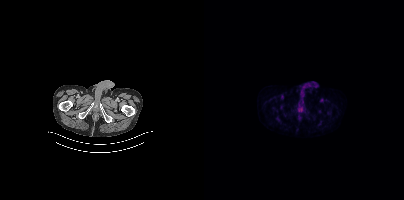
{"modality":"PSMA PET/CT","view":"axial","tracer":"18F-PSMA","image_size":[404,200],"boxes_on":"pet_panel","coord_format":"x0,y0,x1,y1","psma_avid_lesions":false}